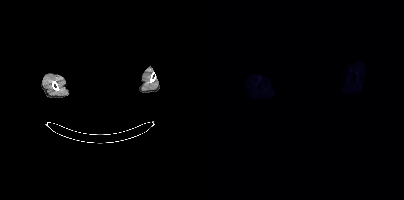
This slice has no annotated PSMA-avid lesion.
De-identified by setting a box covering the face to black before release.